- Paired axial CT (left) and PSMA PET (right), 18F tracer
- acquired on Siemens Biograph mCT Flow 20
- slice 253 of 435
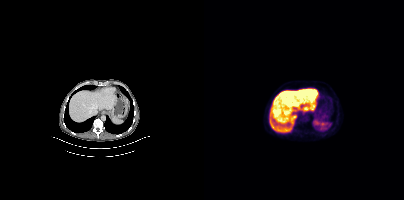
Findings: This slice has no annotated PSMA-avid lesion.